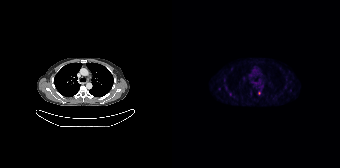
{"modality":"PSMA PET/CT","view":"axial","tracer":"[18F]PSMA-1007","image_size":[340,168],"boxes_on":"pet_panel","coord_format":"x0,y0,x1,y1","lesion_bboxes":[],"small_foci_centers":[[259,92],[219,89]]}